modality: PSMA PET/CT | tracer: 18F | view: axial | PET matrix: 256×256
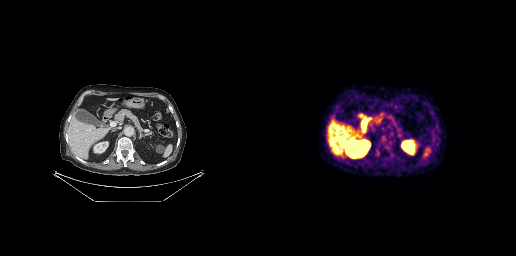
Negative for PSMA-avid disease on this slice.